modality: PSMA PET/CT | tracer: [18F]PSMA-1007 | view: axial
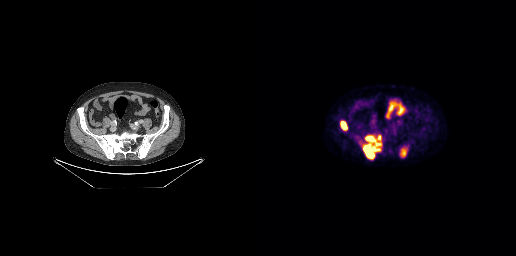
Coordinates are pixels of the whole 516×256 image, on the PET (right) panel. PSMA-avid tumor lesion bounding boxes (x0,y0,x1,y1): [363,135,381,159] [340,121,347,130] [401,148,406,156].